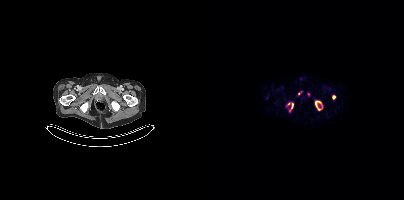
- Left: CT. Right: PSMA PET, same axial level, [18F]PSMA-1007 tracer
- slice 496 of 963
Findings: Coordinates are pixels of the whole 404×200 image, on the PET (right) panel. PSMA-avid tumor lesion bounding boxes (x0,y0,x1,y1): [315,101,322,110] [332,95,335,99] [291,103,293,108]. Small PSMA-avid foci (2 to 4 PET voxels across) near (center x, center y): (298, 93) (288, 103).